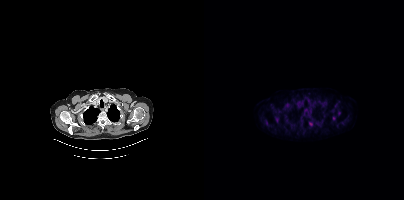
{"modality":"PSMA PET/CT","view":"axial","tracer":"18F","image_size":[404,200],"boxes_on":"pet_panel","coord_format":"x0,y0,x1,y1","lesion_bboxes":[],"small_foci_centers":[[310,124]]}